Left: CT. Right: PSMA PET, same axial level, 68Ga tracer. PET matrix 168×168, 4.1 mm in-plane voxel size.
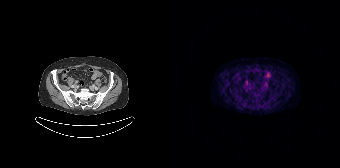
No PSMA-avid tumor lesions on this slice.